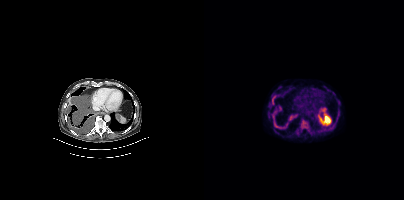
Findings: Coordinates are pixels of the whole 404×200 image, on the PET (right) panel. PSMA-avid tumor lesion bounding boxes (x0,y0,x1,y1): [300,119,308,128]; [273,119,282,128]; [272,95,276,104]; [268,113,269,117]. Small PSMA-avid focus (2 to 4 PET voxels across) near (center x, center y): (290, 117).
- Paired axial CT (left) and PSMA PET (right), 18F tracer
- acquired on Siemens Biograph mCT Flow 20
- slice position z = -1196 mm